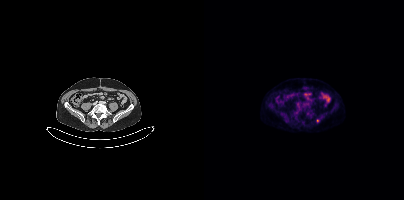
Coordinates are pixels of the whole 404×200 image, on the PET (right) panel. Small PSMA-avid focus (2 to 4 PET voxels across) near (center x, center y): (317, 120).